- Two-panel axial: CT | PSMA PET, 18F-PSMA tracer
- acquired on GE Discovery 690
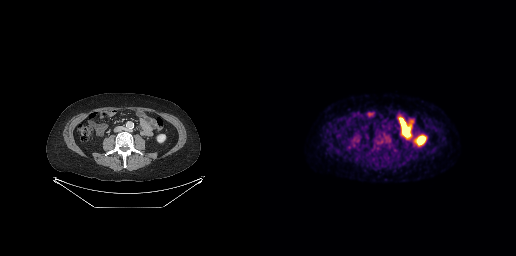
Findings: This slice has no annotated PSMA-avid lesion.